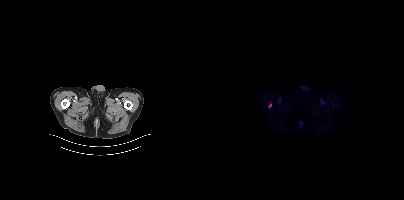
- Two-panel axial: CT | PSMA PET, 18F-PSMA tracer
- PET matrix 200×200, 4.1 mm in-plane voxel size
Findings: Coordinates are pixels of the whole 404×200 image, on the PET (right) panel. Small PSMA-avid focus (2 to 4 PET voxels across) near (center x, center y): (270, 105).